Technique: Left: CT. Right: PSMA PET, same axial level, [18F]PSMA-1007 tracer. acquired on Siemens Biograph mCT Flow 20. slice position z = -790 mm. PET matrix 200×200, 4.1 mm in-plane voxel size.
Note: Head region blanked for anonymization (face removed).
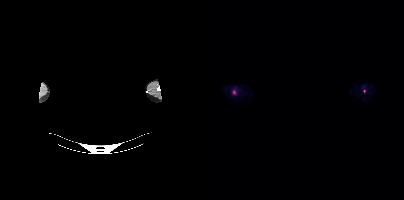
Findings: Coordinates are pixels of the whole 404×200 image, on the PET (right) panel. Small PSMA-avid foci (2 to 4 PET voxels across) near (center x, center y): (234, 91), (364, 90).